Technique: Left: CT. Right: PSMA PET, same axial level, 18F-PSMA tracer. slice 293 of 375.
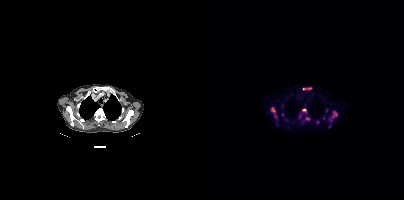
Findings: Coordinates are pixels of the whole 404×200 image, on the PET (right) panel. (showing 9 of 12 foci) PSMA-avid tumor lesion bounding boxes (x1, y1, x2, y2): x1=270 y1=107 x2=276 y2=118 | x1=332 y1=111 x2=337 y2=118 | x1=302 y1=87 x2=311 y2=90 | x1=305 y1=118 x2=309 y2=120 | x1=302 y1=109 x2=306 y2=111. Small PSMA-avid foci (2 to 4 PET voxels across) near (center x, center y): (300, 116) | (317, 122) | (282, 114) | (326, 110).